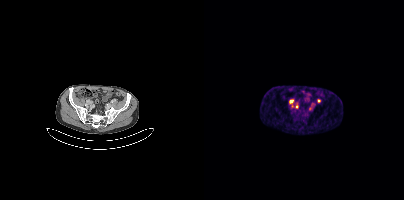
Coordinates are pixels of the whole 404×200 image, on the PET (right) panel. (showing 4 of 5 foci) PSMA-avid tumor lesion bounding boxes (x0, y0)-(x1, y1): (289, 99)-(293, 103) | (295, 103)-(298, 108). Small PSMA-avid foci (2 to 4 PET voxels across) near (center x, center y): (318, 100) | (309, 108). Left: CT. Right: PSMA PET, same axial level, 68Ga tracer. Slice 132 of 452. PET matrix 200×200, 4.1 mm in-plane voxel size.